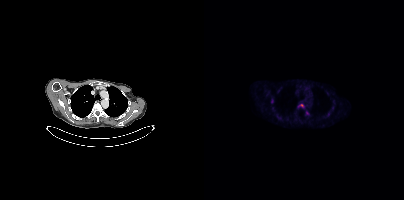
Findings: Coordinates are pixels of the whole 404×200 image, on the PET (right) panel. PSMA-avid tumor lesion bounding box (x0, y0)-(x1, y1): (298, 104)-(303, 107). Small PSMA-avid foci (2 to 4 PET voxels across) near (center x, center y): (307, 112) | (271, 101).
Technique: Two-panel axial: CT | PSMA PET, [18F]PSMA-1007 tracer. acquired on Siemens Biograph mCT Flow 20.